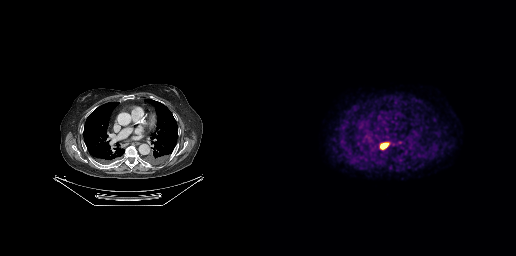
Coordinates are pixels of the whole 516×256 image, on the PET (right) panel. PSMA-avid tumor lesion bounding box (x1, y1, x2, y2): x1=380 y1=142 x2=389 y2=149. Small PSMA-avid focus (2 to 4 PET voxels across) near (center x, center y): (399, 142).